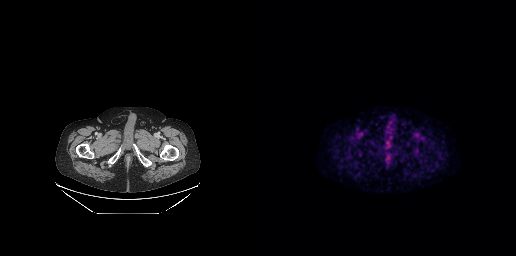
Technique: Left: CT. Right: PSMA PET, same axial level, 18F tracer. acquired on GE Discovery 690. slice 74 of 299.
Findings: This slice has no annotated PSMA-avid lesion.